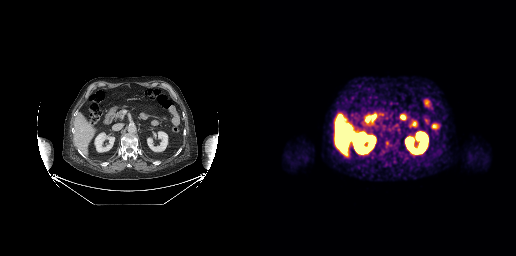
Findings: Only PSMA-avid lesion pieces thinner than 2 PET voxels on this slice (not listed).
- Left: CT. Right: PSMA PET, same axial level, 18F tracer
- slice position z = -550 mm